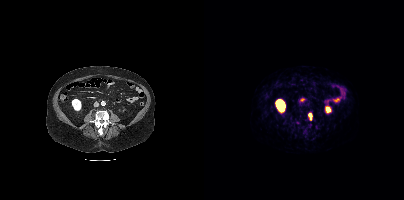
Coordinates are pixels of the whole 404×200 image, on the PET (right) panel. PSMA-avid tumor lesion bounding box (x1, y1, x2, y2): x1=308 y1=113 x2=312 y2=120.